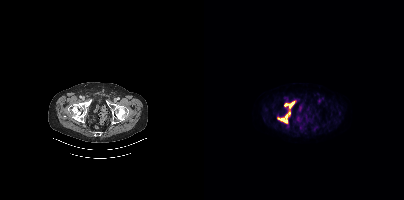
{"image_size":[404,200],"boxes_on":"pet_panel","coord_format":"x0,y0,x1,y1","partial":true,"lesion_bboxes":[[284,102,294,107],[280,118,287,122],[286,112,290,117]],"modality":"PSMA PET/CT","view":"axial","tracer":"18F"}